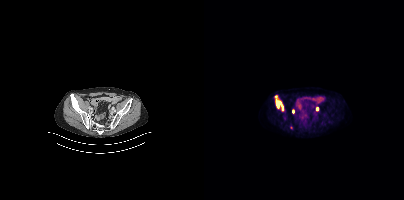
- Paired axial CT (left) and PSMA PET (right), 18F tracer
- PET matrix 200×200, 4.1 mm in-plane voxel size
Findings: Coordinates are pixels of the whole 404×200 image, on the PET (right) panel. (showing 3 of 4 foci) PSMA-avid tumor lesion bounding box (x0, y0)-(x1, y1): (275, 96)-(283, 111). Small PSMA-avid foci (2 to 4 PET voxels across) near (center x, center y): (317, 108) / (291, 127).